Technique: Two-panel axial: CT | PSMA PET, 18F-PSMA tracer. slice position z = -875 mm.
Note: The head region is masked for de-identification.
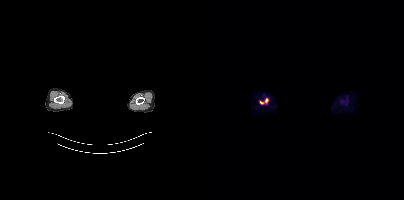
Findings: Coordinates are pixels of the whole 404×200 image, on the PET (right) panel. PSMA-avid tumor lesion bounding box (x0,y0,x1,y1): [259,98,268,104].